The head region is masked for de-identification. Paired axial CT (left) and PSMA PET (right), 18F tracer. Acquired on Siemens Biograph mCT Flow 20. Slice position z = -126 mm. PET matrix 200×200, 4.1 mm in-plane voxel size.
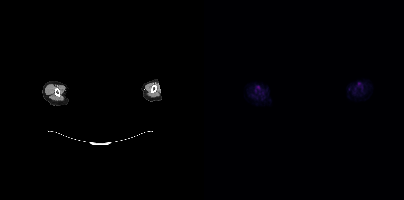
This slice has no annotated PSMA-avid lesion.